modality: PSMA PET/CT | tracer: [68Ga]Ga-PSMA-11 | view: axial | PET matrix: 256×256
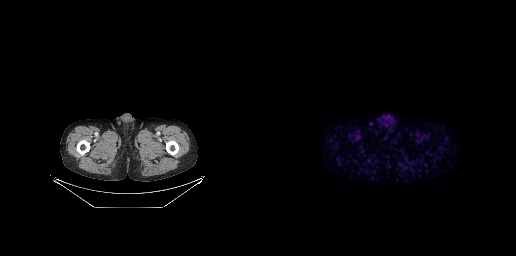
No tumor lesions annotated on this slice.